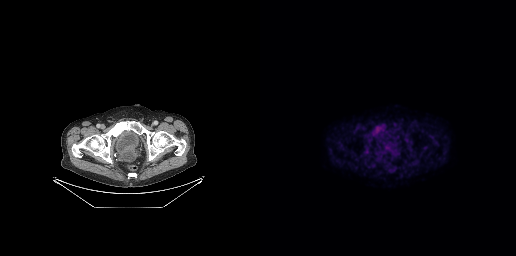
Two-panel axial: CT | PSMA PET, 18F tracer. Slice position z = -650 mm. PET matrix 256×256, 2.7 mm in-plane voxel size. This slice has no annotated PSMA-avid lesion.